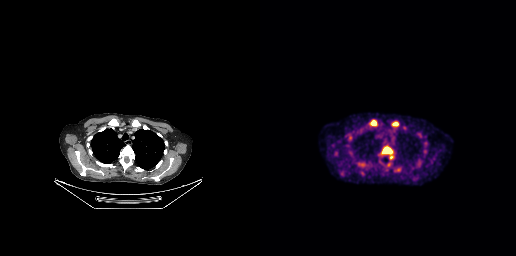
Coordinates are pixels of the whole 516×256 image, on the PET (right) panel. PSMA-avid tumor lesion bounding boxes (x1, y1, x2, y2): x1=382 y1=146 x2=392 y2=154 / x1=371 y1=120 x2=376 y2=125 / x1=392 y1=122 x2=398 y2=125. Small PSMA-avid focus (2 to 4 PET voxels across) near (center x, center y): (391, 157).
modality: PSMA PET/CT | tracer: [18F]PSMA-1007 | view: axial | PET matrix: 256×256